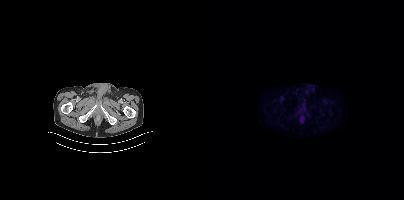
{"modality":"PSMA PET/CT","view":"axial","tracer":"[18F]PSMA-1007","image_size":[404,200],"boxes_on":"pet_panel","coord_format":"x0,y0,x1,y1","psma_avid_lesions":false}